Left: CT. Right: PSMA PET, same axial level, 18F tracer. Slice 65 of 452. PET matrix 200×200, 4.1 mm in-plane voxel size.
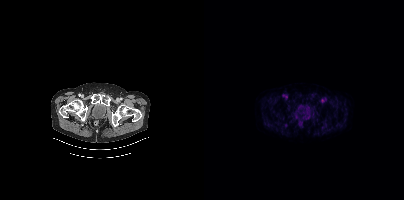
Negative for PSMA-avid disease on this slice.